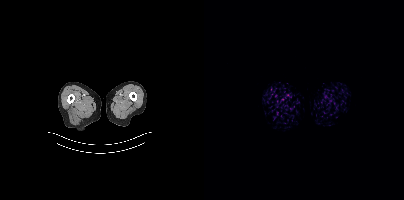
Technique: Paired axial CT (left) and PSMA PET (right), [18F]PSMA-1007 tracer. acquired on Siemens Biograph mCT Flow 20. PET matrix 200×200, 4.1 mm in-plane voxel size.
Findings: No tumor lesions annotated on this slice.